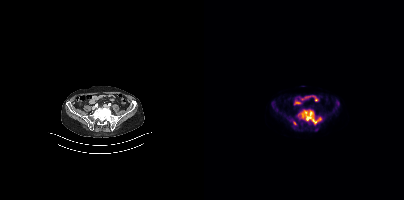
Coordinates are pixels of the whole 404×200 image, on the PET (right) panel. PSMA-avid tumor lesion bounding boxes (x0, y0)-(x1, y1): (298, 110)-(321, 124); (336, 101)-(339, 106). Small PSMA-avid foci (2 to 4 PET voxels across) near (center x, center y): (295, 123); (298, 117). Left: CT. Right: PSMA PET, same axial level, 18F-PSMA tracer. Acquired on Siemens Biograph mCT Flow 20. Slice position z = -1449 mm. PET matrix 200×200, 4.1 mm in-plane voxel size.